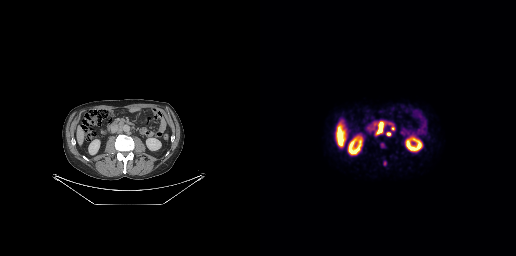
- Left: CT. Right: PSMA PET, same axial level, 18F tracer
- slice 123 of 263
- PET matrix 256×256, 2.7 mm in-plane voxel size
Findings: Coordinates are pixels of the whole 516×256 image, on the PET (right) panel. (showing 4 of 5 foci) PSMA-avid tumor lesion bounding boxes (x0, y0)-(x1, y1): (374, 121)-(385, 135) | (386, 132)-(391, 136) | (391, 126)-(394, 130) | (383, 161)-(386, 165).